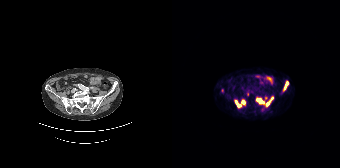
Findings: Coordinates are pixels of the whole 340×168 image, on the PET (right) panel. (showing 7 of 8 foci) PSMA-avid tumor lesion bounding boxes (x0,y0,x1,y1): [256,98,264,103], [235,100,241,107], [284,81,288,89], [266,97,273,105], [241,100,245,104], [265,96,267,100]. Small PSMA-avid focus (2 to 4 PET voxels across) near (center x, center y): (247, 94).
- Paired axial CT (left) and PSMA PET (right), 68Ga tracer
- acquired on Siemens Biograph 64-4R TruePoint
- slice 48 of 165
- PET matrix 168×168, 4.1 mm in-plane voxel size